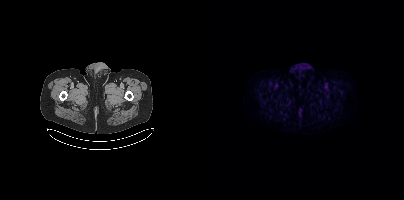
Paired axial CT (left) and PSMA PET (right), 18F-PSMA tracer. Negative for PSMA-avid disease on this slice.